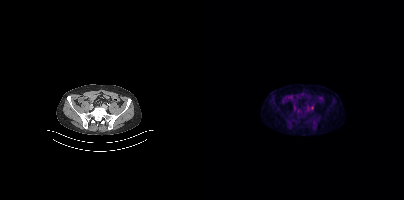
{"modality":"PSMA PET/CT","view":"axial","tracer":"[18F]PSMA-1007","image_size":[404,200],"boxes_on":"pet_panel","coord_format":"x0,y0,x1,y1","lesion_bboxes":[],"small_foci_centers":[[312,107]]}